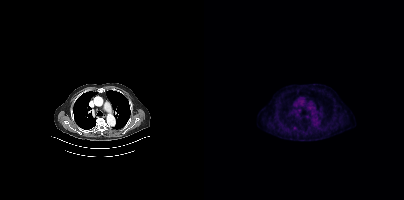
Technique: Left: CT. Right: PSMA PET, same axial level, [18F]PSMA-1007 tracer. PET matrix 200×200, 4.1 mm in-plane voxel size.
Findings: Coordinates are pixels of the whole 404×200 image, on the PET (right) panel. Small PSMA-avid focus (2 to 4 PET voxels across) near (center x, center y): (294, 127).